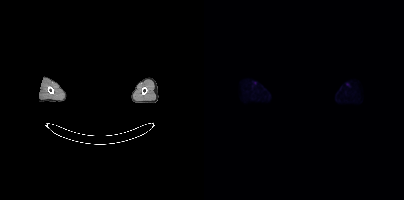
- Paired axial CT (left) and PSMA PET (right), 18F tracer
- acquired on Siemens Biograph mCT Flow 20
- PET matrix 200×200, 4.1 mm in-plane voxel size
- head region blanked for anonymization (face removed)
Findings: This slice has no annotated PSMA-avid lesion.